Left: CT. Right: PSMA PET, same axial level, 18F tracer. Acquired on Siemens Biograph mCT Flow 20.
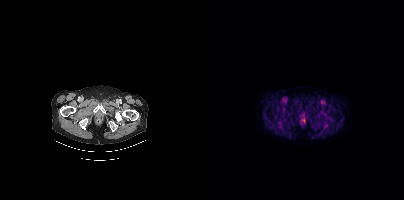
No PSMA-avid tumor lesions on this slice.